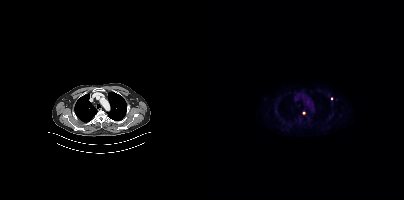
Technique: Left: CT. Right: PSMA PET, same axial level, 18F-PSMA tracer.
Findings: Coordinates are pixels of the whole 404×200 image, on the PET (right) panel. (showing 1 of 2 foci) Small PSMA-avid focus (2 to 4 PET voxels across) near (center x, center y): (331, 98).